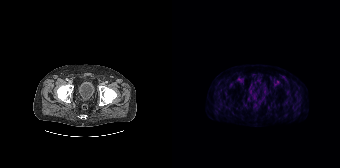
Findings: This slice has no annotated PSMA-avid lesion.
- Paired axial CT (left) and PSMA PET (right), 18F-PSMA tracer
- acquired on Siemens Biograph 64-4R TruePoint